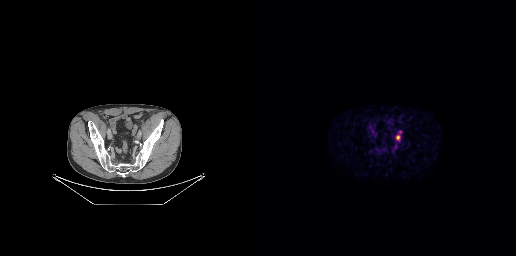
Coordinates are pixels of the whole 516×256 image, on the PET (right) panel. PSMA-avid tumor lesion bounding boxes (x0,y0,x1,y1): [396,135,400,140] [392,147,396,151]. Small PSMA-avid focus (2 to 4 PET voxels across) near (center x, center y): (400, 131).